- Two-panel axial: CT | PSMA PET, [18F]PSMA-1007 tracer
- PET matrix 200×200, 4.1 mm in-plane voxel size
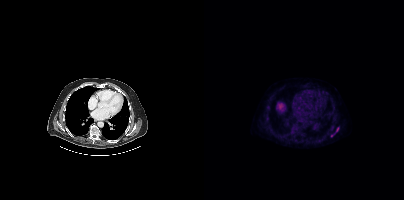
Findings: Coordinates are pixels of the whole 404×200 image, on the PET (right) panel. Small PSMA-avid focus (2 to 4 PET voxels across) near (center x, center y): (337, 129).